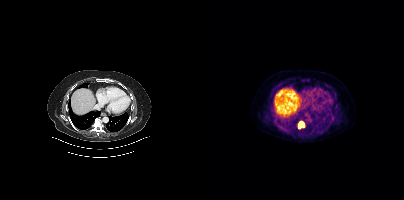
Coordinates are pixels of the whole 404×200 image, on the PET (right) panel. PSMA-avid tumor lesion bounding box (x0, y0)-(x1, y1): (298, 121)-(304, 128). Two-panel axial: CT | PSMA PET, 18F tracer.